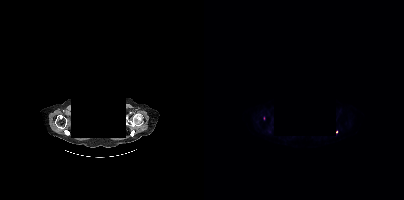
modality: PSMA PET/CT | tracer: 18F-PSMA | view: axial | deidentification: facial region redacted
Coordinates are pixels of the whole 404×200 image, on the PET (right) panel. (showing 1 of 2 foci) Small PSMA-avid focus (2 to 4 PET voxels across) near (center x, center y): (336, 131).